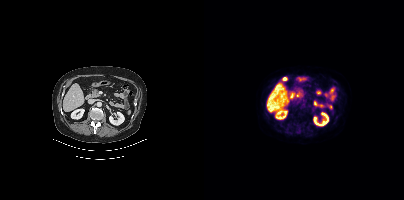
No PSMA-avid tumor lesions on this slice.